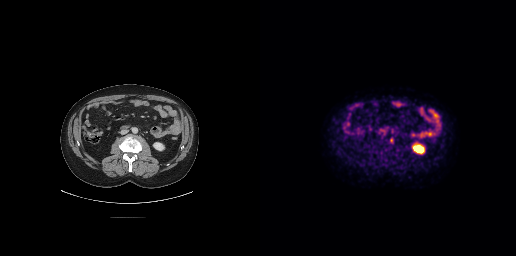
{"modality":"PSMA PET/CT","view":"axial","tracer":"18F","image_size":[516,256],"boxes_on":"pet_panel","coord_format":"x0,y0,x1,y1","lesion_bboxes":[],"small_foci_centers":[[391,140]]}